Technique: Paired axial CT (left) and PSMA PET (right), 18F-PSMA tracer. PET matrix 200×200, 4.1 mm in-plane voxel size.
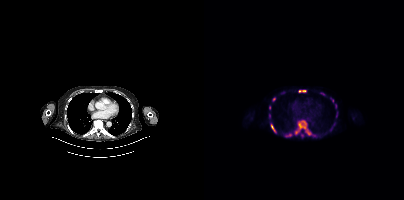
Findings: Coordinates are pixels of the whole 404×200 image, on the PET (right) panel. (showing 13 of 17 foci) PSMA-avid tumor lesion bounding boxes (x0, y0)-(x1, y1): (294, 120)-(306, 134) / (270, 122)-(276, 132) / (285, 134)-(291, 137) / (299, 90)-(305, 92) / (336, 112)-(337, 116). Small PSMA-avid foci (2 to 4 PET voxels across) near (center x, center y): (273, 99) / (308, 132) / (331, 99) / (269, 107) / (269, 115) / (302, 135) / (281, 93) / (335, 105).